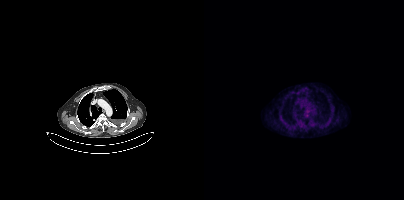
No PSMA-avid tumor lesions on this slice.